Face de-identified by blanking a block of the head. Paired axial CT (left) and PSMA PET (right), 68Ga tracer. Acquired on Siemens Biograph mCT Flow 20.
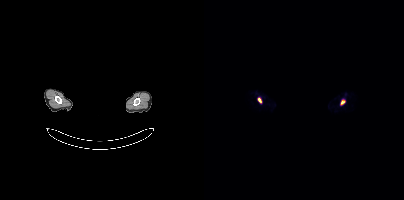
Coordinates are pixels of the whole 404×200 image, on the PET (right) panel. PSMA-avid tumor lesion bounding boxes:
| # | x0 | y0 | x1 | y1 |
|---|---|---|---|---|
| 1 | 341 | 100 | 345 | 104 |
| 2 | 258 | 98 | 261 | 102 |